Paired axial CT (left) and PSMA PET (right), 68Ga tracer. Acquired on Siemens Biograph 64-4R TruePoint. Slice 38 of 165.
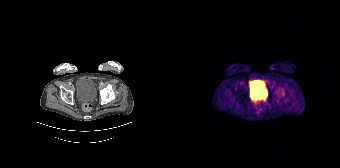
This slice has no annotated PSMA-avid lesion.